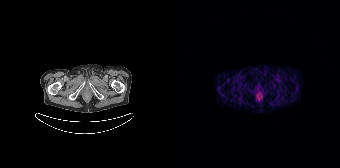
No tumor lesions annotated on this slice.